modality: PSMA PET/CT | tracer: 18F-PSMA | view: axial
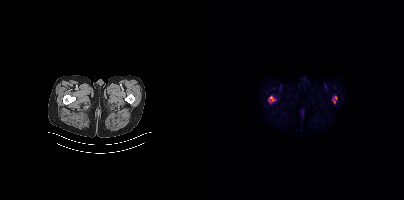
Coordinates are pixels of the whole 404×200 image, on the PET (right) panel. (showing 3 of 4 foci) PSMA-avid tumor lesion bounding box (x0, y0)-(x1, y1): (269, 96)-(273, 100). Small PSMA-avid foci (2 to 4 PET voxels across) near (center x, center y): (335, 97) / (334, 101).